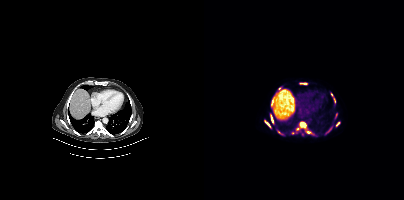
{"modality":"PSMA PET/CT","view":"axial","tracer":"[18F]PSMA-1007","image_size":[404,200],"boxes_on":"pet_panel","coord_format":"x0,y0,x1,y1","partial":true,"lesion_bboxes":[[300,122,306,128],[271,115,273,122],[265,121,270,127],[271,102,273,106],[336,122,339,126]],"small_foci_centers":[[308,132],[304,83],[297,128],[331,94]]}